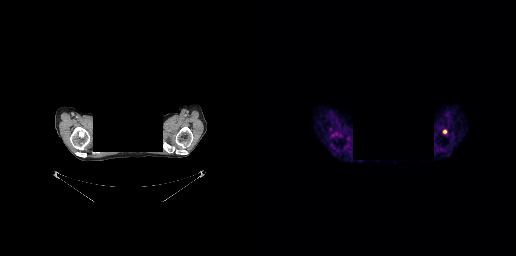
Findings: Coordinates are pixels of the whole 516×256 image, on the PET (right) panel. Small PSMA-avid focus (2 to 4 PET voxels across) near (center x, center y): (444, 131).
Technique: Left: CT. Right: PSMA PET, same axial level, 68Ga-PSMA tracer. slice 232 of 263.
Note: Privacy masking over the head, with the pixels inside a rectangle set to black.